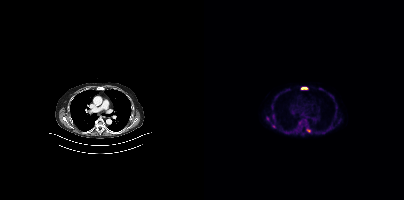
{"modality":"PSMA PET/CT","view":"axial","tracer":"18F","image_size":[404,200],"boxes_on":"pet_panel","coord_format":"x0,y0,x1,y1","partial":true,"lesion_bboxes":[[272,113,275,119],[301,87,307,89]],"small_foci_centers":[[308,130],[300,122],[267,118],[273,126]]}